Paired axial CT (left) and PSMA PET (right), [18F]PSMA-1007 tracer. Acquired on Siemens Biograph mCT Flow 20. Slice 330 of 431. PET matrix 200×200, 4.1 mm in-plane voxel size.
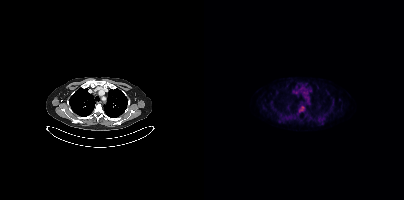
Coordinates are pixels of the whole 404×200 image, on the PET (right) panel. (showing 1 of 2 foci) PSMA-avid tumor lesion bounding box (x1, y1, x2, y2): x1=299 y1=106 x2=304 y2=112.